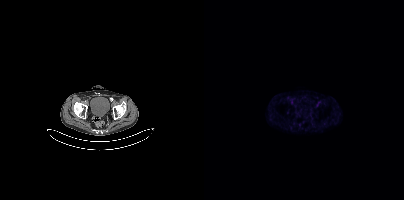
This slice has no annotated PSMA-avid lesion. Left: CT. Right: PSMA PET, same axial level, 18F tracer. Slice position z = -946 mm.